Technique: Left: CT. Right: PSMA PET, same axial level, 68Ga tracer. acquired on Siemens Biograph mCT Flow 20. slice 402 of 444. PET matrix 200×200, 4.1 mm in-plane voxel size.
Note: The head region is masked for de-identification.
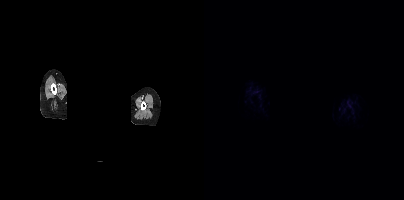
Findings: Negative for PSMA-avid disease on this slice.